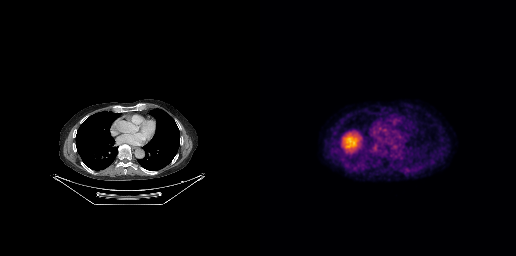
Negative for PSMA-avid disease on this slice. Paired axial CT (left) and PSMA PET (right), 18F-PSMA tracer. Slice position z = -457 mm. PET matrix 256×256, 2.7 mm in-plane voxel size.